Left: CT. Right: PSMA PET, same axial level, 68Ga tracer. Slice 20 of 393. PET matrix 200×200, 4.1 mm in-plane voxel size.
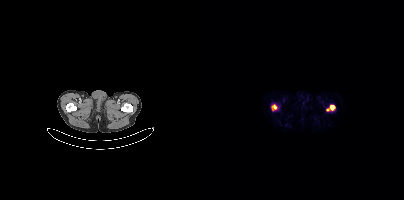
Coordinates are pixels of the whole 404×200 image, on the PET (right) panel. PSMA-avid tumor lesion bounding boxes (partial; 1 more focus not listed):
| # | x0 | y0 | x1 | y1 |
|---|---|---|---|---|
| 1 | 326 | 105 | 335 | 110 |
| 2 | 272 | 105 | 276 | 109 |